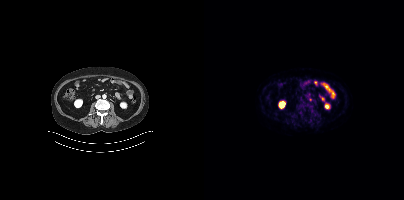
Technique: Left: CT. Right: PSMA PET, same axial level, 18F-PSMA tracer. acquired on Siemens Biograph mCT Flow 20. slice 177 of 433. PET matrix 200×200, 4.1 mm in-plane voxel size.
Findings: Coordinates are pixels of the whole 404×200 image, on the PET (right) panel. Small PSMA-avid focus (2 to 4 PET voxels across) near (center x, center y): (310, 99).